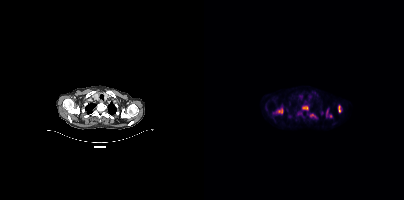
Technique: Paired axial CT (left) and PSMA PET (right), [18F]PSMA-1007 tracer. acquired on Siemens Biograph mCT Flow 20. PET matrix 200×200, 4.1 mm in-plane voxel size.
Findings: Coordinates are pixels of the whole 404×200 image, on the PET (right) panel. PSMA-avid tumor lesion bounding boxes (x0,y0,x1,y1): [273,108,283,113] [302,106,308,109] [310,114,316,118] [326,109,328,116] [339,106,340,110]. Small PSMA-avid focus (2 to 4 PET voxels across) near (center x, center y): (330, 116).